Technique: Left: CT. Right: PSMA PET, same axial level, 18F-PSMA tracer. PET matrix 200×200, 4.1 mm in-plane voxel size.
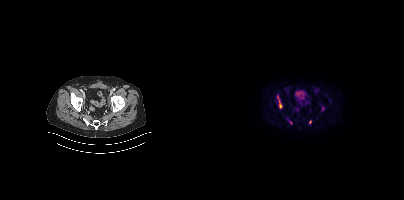
Findings: Coordinates are pixels of the whole 404×200 image, on the PET (right) panel. PSMA-avid tumor lesion bounding box (x1, y1, x2, y2): x1=279 y1=100 x2=282 y2=108. Small PSMA-avid foci (2 to 4 PET voxels across) near (center x, center y): (310, 122) / (277, 97).